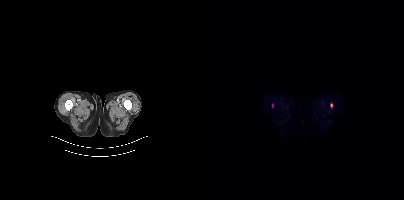
modality: PSMA PET/CT | tracer: 18F-PSMA | view: axial
Coordinates are pixels of the whole 404×200 image, on the PET (right) panel. PSMA-avid tumor lesion bounding box (x1, y1, x2, y2): x1=330 y1=103 x2=332 y2=107. Small PSMA-avid focus (2 to 4 PET voxels across) near (center x, center y): (272, 105).